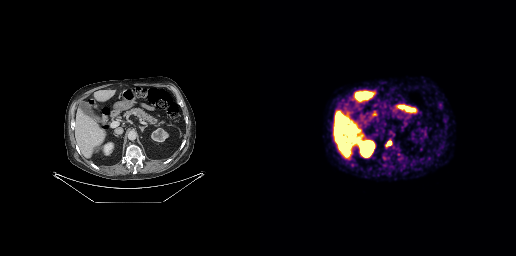
- Left: CT. Right: PSMA PET, same axial level, 18F tracer
Findings: Coordinates are pixels of the whole 516×256 image, on the PET (right) panel. PSMA-avid tumor lesion bounding box (x0, y0)-(x1, y1): (386, 140)-(391, 146).